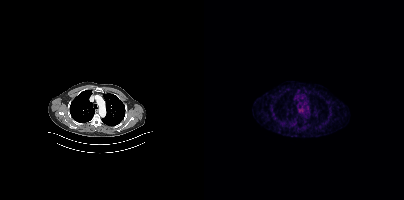
{"modality":"PSMA PET/CT","view":"axial","tracer":"[68Ga]Ga-PSMA-11","image_size":[404,200],"boxes_on":"pet_panel","coord_format":"x0,y0,x1,y1","psma_avid_lesions":false}